Technique: Paired axial CT (left) and PSMA PET (right), 68Ga tracer. acquired on Siemens Biograph 64-4R TruePoint. slice 21 of 195. PET matrix 168×168, 4.1 mm in-plane voxel size.
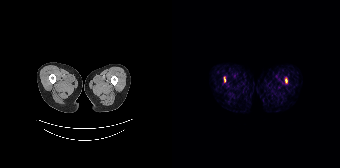
Findings: Coordinates are pixels of the whole 340×168 image, on the PET (right) panel. PSMA-avid tumor lesion bounding boxes (x1, y1, x2, y2): x1=224 y1=77 x2=225 y2=81 / x1=285 y1=78 x2=286 y2=82.